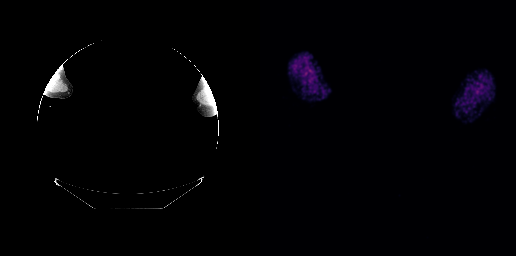
Technique: Two-panel axial: CT | PSMA PET, 18F tracer. slice 258 of 263. PET matrix 256×256, 2.7 mm in-plane voxel size.
Note: Any black rectangle over the head is a privacy mask, not anatomy.
Findings: Negative for PSMA-avid disease on this slice.